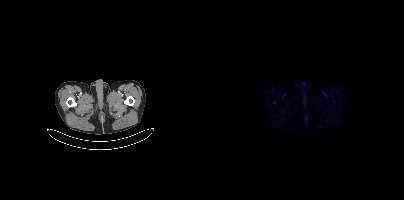
- Paired axial CT (left) and PSMA PET (right), [18F]PSMA-1007 tracer
- slice position z = -1559 mm
- PET matrix 200×200, 4.1 mm in-plane voxel size
Findings: This slice has no annotated PSMA-avid lesion.